Technique: Paired axial CT (left) and PSMA PET (right), 18F-PSMA tracer. slice 360 of 442. PET matrix 200×200, 4.1 mm in-plane voxel size.
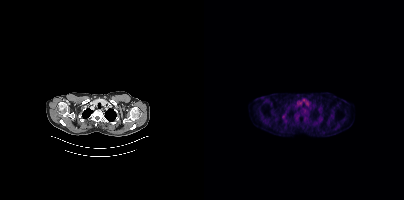
Findings: This slice has no annotated PSMA-avid lesion.